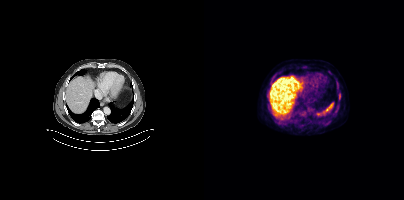
{"image_size":[404,200],"boxes_on":"pet_panel","coord_format":"x0,y0,x1,y1","lesion_bboxes":[[339,93,340,99]],"small_foci_centers":[[329,72],[304,66]],"modality":"PSMA PET/CT","view":"axial","tracer":"18F"}